Paired axial CT (left) and PSMA PET (right), 68Ga tracer. Acquired on Siemens Biograph 64-4R TruePoint.
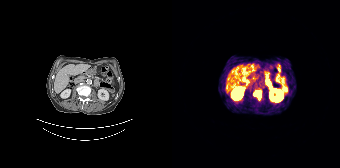
Coordinates are pixels of the whole 340×168 image, on the PET (right) panel. PSMA-avid tumor lesion bounding boxes:
| # | x0 | y0 | x1 | y1 |
|---|---|---|---|---|
| 1 | 254 | 90 | 261 | 99 |